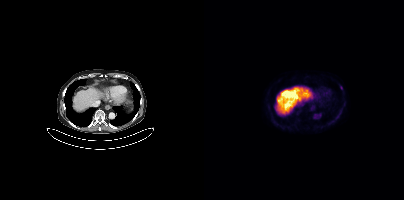
Coordinates are pixels of the whole 404×200 image, on the PET (right) panel. Small PSMA-avid focus (2 to 4 PET voxels across) near (center x, center y): (341, 87). Left: CT. Right: PSMA PET, same axial level, [18F]PSMA-1007 tracer. PET matrix 200×200, 4.1 mm in-plane voxel size.